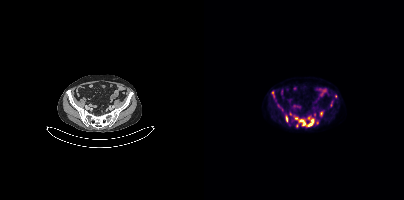
{"modality":"PSMA PET/CT","view":"axial","tracer":"18F-PSMA","image_size":[404,200],"boxes_on":"pet_panel","coord_format":"x0,y0,x1,y1","partial":true,"lesion_bboxes":[[295,117,314,126],[286,116,287,121],[272,91,274,96]],"small_foci_centers":[[321,113],[335,96],[308,118],[330,105],[296,125]]}